- Left: CT. Right: PSMA PET, same axial level, [18F]PSMA-1007 tracer
- acquired on Siemens Biograph mCT Flow 20
- slice 107 of 423
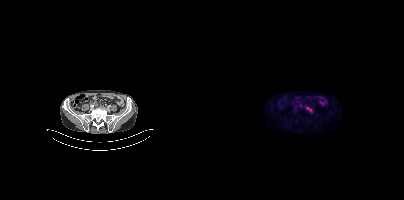
Findings: Coordinates are pixels of the whole 404×200 image, on the PET (right) panel. (showing 1 of 2 foci) PSMA-avid tumor lesion bounding box (x1, y1, x2, y2): x1=306 y1=107 x2=311 y2=112.